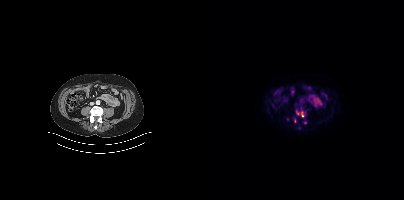
{"modality":"PSMA PET/CT","view":"axial","tracer":"18F","image_size":[404,200],"boxes_on":"pet_panel","coord_format":"x0,y0,x1,y1","lesion_bboxes":[[296,111,299,115]],"small_foci_centers":[[302,114],[295,120]]}